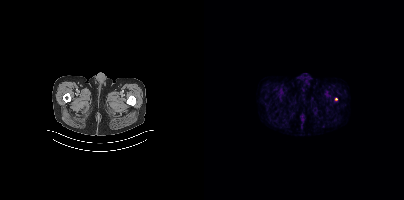
Only PSMA-avid lesion pieces thinner than 2 PET voxels on this slice (not listed).